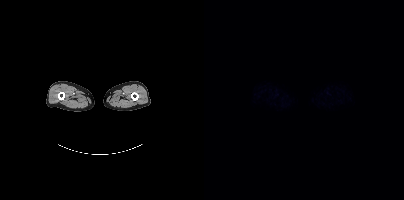
modality: PSMA PET/CT | tracer: 18F-PSMA | view: axial
No tumor lesions annotated on this slice.